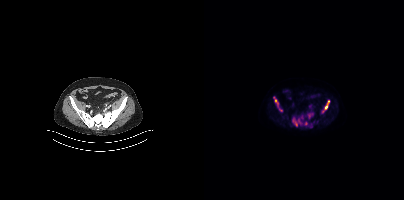
{"modality":"PSMA PET/CT","view":"axial","tracer":"[18F]PSMA-1007","image_size":[404,200],"boxes_on":"pet_panel","coord_format":"x0,y0,x1,y1","partial":true,"lesion_bboxes":[[322,100,329,112],[308,113,312,118],[274,97,278,104]],"small_foci_centers":[[296,123],[299,119],[306,123],[301,117]]}